- Left: CT. Right: PSMA PET, same axial level, [68Ga]Ga-PSMA-11 tracer
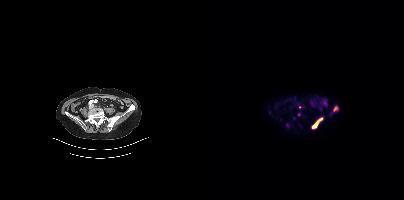
Findings: Coordinates are pixels of the whole 404×200 image, on the PET (right) panel. PSMA-avid tumor lesion bounding boxes (x1, y1, x2, y2): x1=333 y1=106 x2=338 y2=111 / x1=312 y1=121 x2=318 y2=128. Small PSMA-avid foci (2 to 4 PET voxels across) near (center x, center y): (321, 118) / (300, 106) / (298, 114).